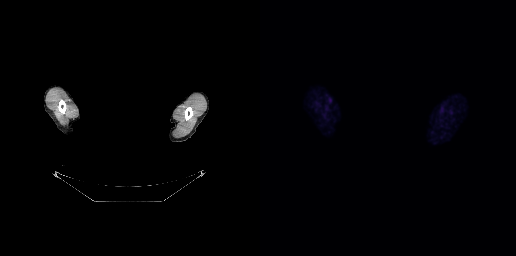
An anonymization step blacked out a rectangle over the head in this scan.
This slice has no annotated PSMA-avid lesion.